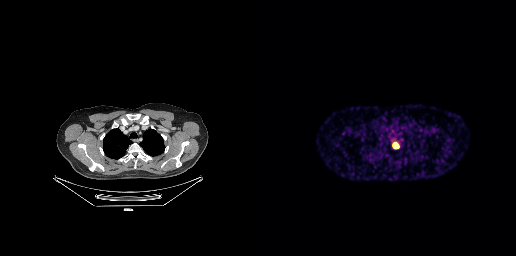
modality: PSMA PET/CT | tracer: 68Ga-PSMA | view: axial
Coordinates are pixels of the whole 516×256 image, on the PET (right) panel. PSMA-avid tumor lesion bounding box (x1, y1, x2, y2): x1=392 y1=142 x2=399 y2=148.